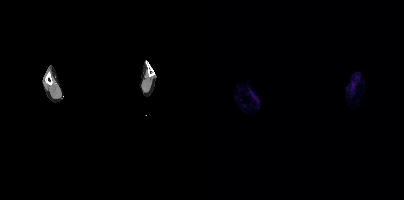
{"modality":"PSMA PET/CT","view":"axial","tracer":"[18F]PSMA-1007","image_size":[404,200],"boxes_on":"pet_panel","coord_format":"x0,y0,x1,y1","deidentification":"facial region redacted","psma_avid_lesions":false}